modality: PSMA PET/CT | tracer: [18F]PSMA-1007 | view: axial | PET matrix: 200×200
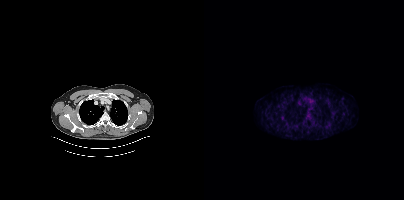
No PSMA-avid tumor lesions on this slice.